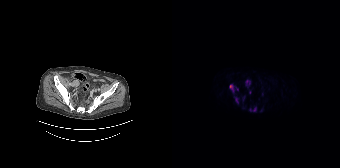
Left: CT. Right: PSMA PET, same axial level, [18F]PSMA-1007 tracer. Acquired on Siemens Biograph 64-4R TruePoint. Coordinates are pixels of the whole 340×168 image, on the PET (right) panel. (showing 5 of 8 foci) PSMA-avid tumor lesion bounding boxes (x0, y0)-(x1, y1): (230, 84)-(235, 93); (245, 80)-(250, 85). Small PSMA-avid foci (2 to 4 PET voxels across) near (center x, center y): (254, 109); (250, 109); (236, 100).